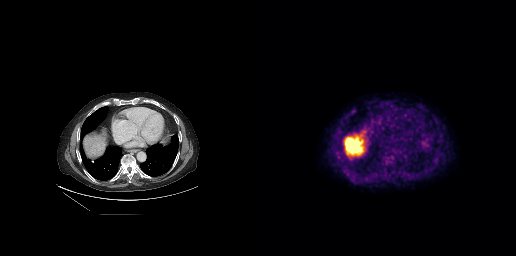
Two-panel axial: CT | PSMA PET, [18F]PSMA-1007 tracer. Slice 172 of 263. PET matrix 256×256, 2.7 mm in-plane voxel size.
Coordinates are pixels of the whole 516×256 image, on the PET (right) panel. PSMA-avid tumor lesion bounding boxes:
| # | x0 | y0 | x1 | y1 |
|---|---|---|---|---|
| 1 | 349 | 107 | 356 | 114 |